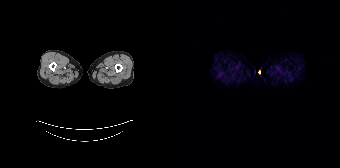
This slice has no annotated PSMA-avid lesion. Paired axial CT (left) and PSMA PET (right), [68Ga]Ga-PSMA-11 tracer. Slice 14 of 195. PET matrix 168×168, 4.1 mm in-plane voxel size.